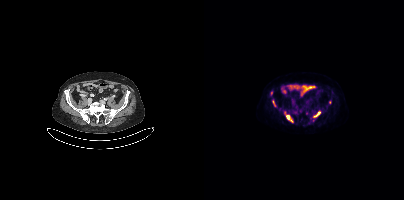
modality: PSMA PET/CT | tracer: 18F-PSMA | view: axial
Coordinates are pixels of the whole 404×200 image, on the PET (right) panel. PSMA-avid tumor lesion bounding boxes (x0, y0)-(x1, y1): (286, 115)-(293, 122) | (314, 112)-(320, 116) | (272, 100)-(275, 106). Small PSMA-avid foci (2 to 4 PET voxels across) near (center x, center y): (271, 93) | (329, 102) | (284, 112).